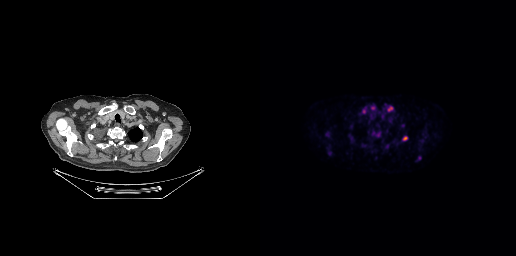
Two-panel axial: CT | PSMA PET, 18F-PSMA tracer. Acquired on GE Discovery 690. Slice 246 of 299. PET matrix 256×256, 2.7 mm in-plane voxel size. Coordinates are pixels of the whole 516×256 image, on the PET (right) panel. (showing 5 of 8 foci) PSMA-avid tumor lesion bounding boxes (x0, y0)-(x1, y1): (387, 105)-(393, 111) | (403, 136)-(407, 140). Small PSMA-avid foci (2 to 4 PET voxels across) near (center x, center y): (419, 157) | (382, 116) | (402, 125).